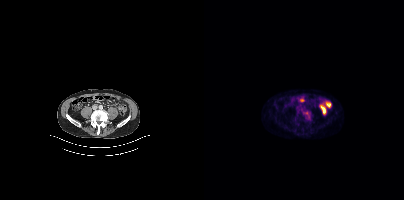
Coordinates are pixels of the whole 404×200 image, on the PET (right) panel. Small PSMA-avid focus (2 to 4 PET voxels across) near (center x, center y): (306, 112).